Technique: Paired axial CT (left) and PSMA PET (right), 18F-PSMA tracer. acquired on Siemens Biograph mCT Flow 20. slice 184 of 454.
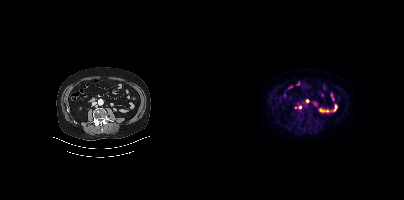
Findings: Coordinates are pixels of the whole 404×200 image, on the PET (right) panel. Small PSMA-avid foci (2 to 4 PET voxels across) near (center x, center y): (307, 100) (300, 107) (295, 107).